- Left: CT. Right: PSMA PET, same axial level, 18F-PSMA tracer
- acquired on Siemens Biograph mCT Flow 20
- PET matrix 200×200, 4.1 mm in-plane voxel size
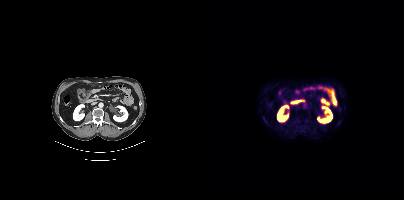
Findings: No tumor lesions annotated on this slice.